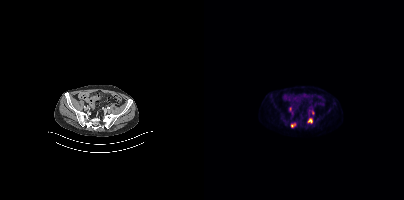
modality: PSMA PET/CT | tracer: 18F-PSMA | view: axial | PET matrix: 200×200
Coordinates are pixels of the whole 404×200 image, on the PET (right) panel. PSMA-avid tumor lesion bounding boxes (x0, y0)-(x1, y1): (307, 118)-(312, 123) / (291, 123)-(295, 127).